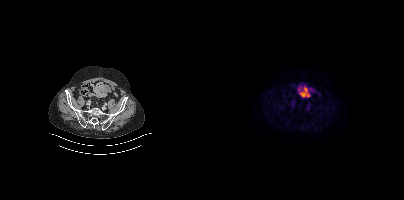
Negative for PSMA-avid disease on this slice.